Two-panel axial: CT | PSMA PET, 18F tracer. Acquired on Siemens Biograph mCT Flow 20. PET matrix 200×200, 4.1 mm in-plane voxel size.
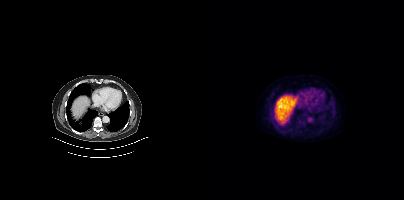
No tumor lesions annotated on this slice.